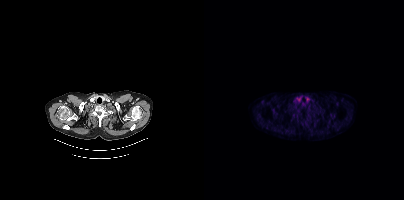
No tumor lesions annotated on this slice.